Paired axial CT (left) and PSMA PET (right), [18F]PSMA-1007 tracer.
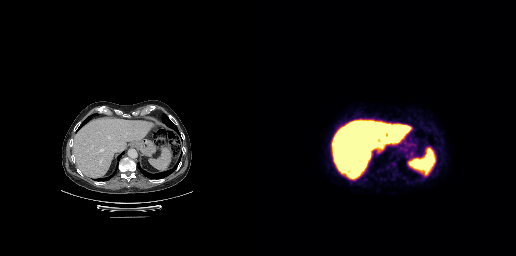
This slice has no annotated PSMA-avid lesion.